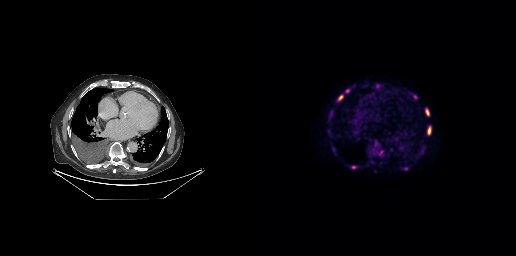
Technique: Paired axial CT (left) and PSMA PET (right), [18F]PSMA-1007 tracer. slice 197 of 299. PET matrix 256×256, 2.7 mm in-plane voxel size.
Findings: Coordinates are pixels of the whole 516×256 image, on the PET (right) panel. PSMA-avid tumor lesion bounding boxes (x0, y0)-(x1, y1): (427, 125)-(431, 135) | (328, 110)-(333, 118) | (425, 108)-(429, 116) | (337, 95)-(343, 101) | (375, 83)-(380, 88) | (413, 95)-(417, 99). Small PSMA-avid foci (2 to 4 PET voxels across) near (center x, center y): (347, 90) | (353, 167) | (406, 168) | (333, 149).